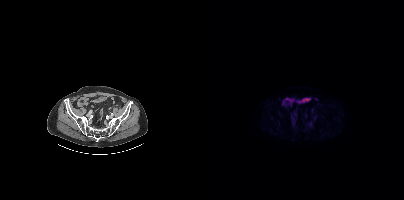
- Paired axial CT (left) and PSMA PET (right), [18F]PSMA-1007 tracer
- acquired on Siemens Biograph mCT Flow 20
Findings: Negative for PSMA-avid disease on this slice.